Two-panel axial: CT | PSMA PET, 68Ga tracer. Slice position z = -870 mm.
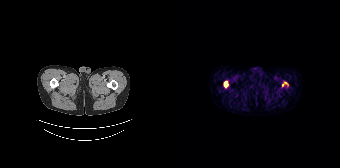
Coordinates are pixels of the whole 340×168 image, on the PET (right) panel. PSMA-avid tumor lesion bounding boxes (x0, y0)-(x1, y1): (223, 81)-(228, 87) | (282, 82)-(288, 86).